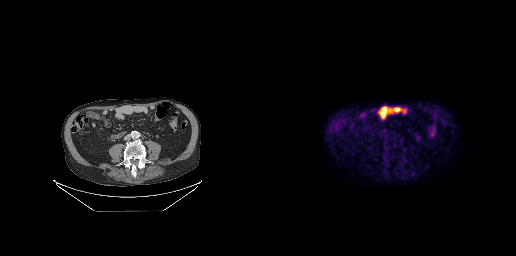
{"modality":"PSMA PET/CT","view":"axial","tracer":"18F-PSMA","image_size":[516,256],"boxes_on":"pet_panel","coord_format":"x0,y0,x1,y1","psma_avid_lesions":false}